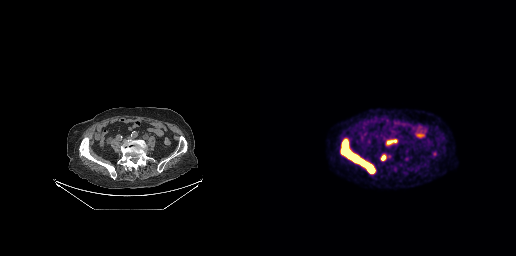
Coordinates are pixels of the whole 516×256 image, on the PET (right) panel. PSMA-avid tumor lesion bounding boxes (x1, y1, x2, y2): x1=341 y1=138 x2=375 y2=173 / x1=386 y1=139 x2=397 y2=144 / x1=380 y1=154 x2=386 y2=160. Small PSMA-avid focus (2 to 4 PET voxels across) near (center x, center y): (434, 153).